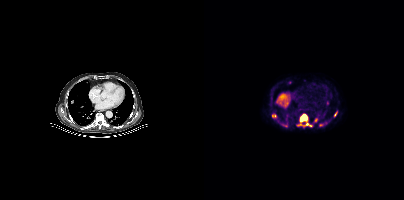
{"modality":"PSMA PET/CT","view":"axial","tracer":"18F","image_size":[404,200],"boxes_on":"pet_panel","coord_format":"x0,y0,x1,y1","lesion_bboxes":[[297,114,308,126],[282,123,287,127],[272,114,276,117],[319,124,323,126],[334,112,337,116]],"small_foci_centers":[[315,119],[311,125]]}